Paired axial CT (left) and PSMA PET (right), 18F tracer. Acquired on Siemens Biograph mCT Flow 20. Slice position z = -1054 mm.
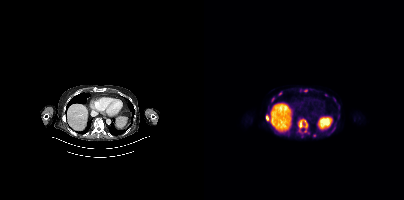
Coordinates are pixels of the whole 404×200 image, on the PET (right) panel. PSMA-avid tumor lesion bounding boxes:
| # | x0 | y0 | x1 | y1 |
|---|---|---|---|---|
| 1 | 297 | 119 | 307 | 133 |
| 2 | 266 | 115 | 269 | 120 |
| 3 | 305 | 131 | 309 | 134 |
Small PSMA-avid foci (2 to 4 PET voxels across) near (center x, center y): (314, 135); (305, 90); (280, 93); (326, 95); (273, 99); (334, 99).